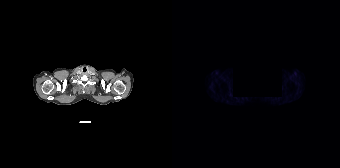
Technique: Left: CT. Right: PSMA PET, same axial level, 18F tracer. acquired on Siemens Biograph 64-4R TruePoint.
Note: A black rectangle in this scan is a privacy mask, not anatomy.
Findings: No PSMA-avid tumor lesions on this slice.